Technique: Two-panel axial: CT | PSMA PET, 18F-PSMA tracer. slice 261 of 450.
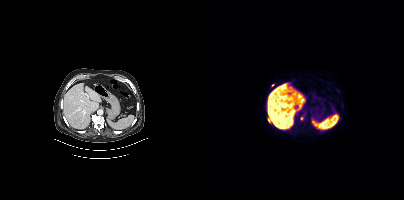
Findings: Coordinates are pixels of the whole 404×200 image, on the PET (right) panel. Small PSMA-avid foci (2 to 4 PET voxels across) near (center x, center y): (302, 118) (272, 85).